Technique: Two-panel axial: CT | PSMA PET, 18F tracer. slice position z = -1580 mm. PET matrix 200×200, 4.1 mm in-plane voxel size.
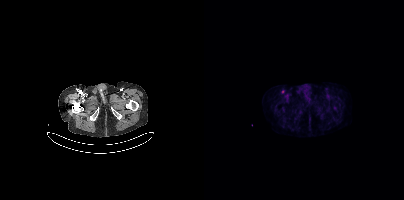
Findings: Coordinates are pixels of the whole 404×200 image, on the PET (right) panel. Small PSMA-avid focus (2 to 4 PET voxels across) near (center x, center y): (282, 91).